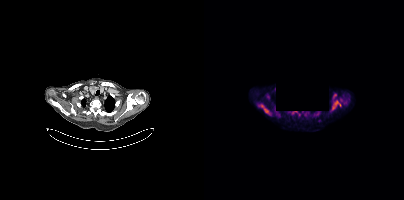
{"modality":"PSMA PET/CT","view":"axial","tracer":"[18F]PSMA-1007","image_size":[404,200],"boxes_on":"pet_panel","coord_format":"x0,y0,x1,y1","partial":true,"lesion_bboxes":[[332,100,341,109],[261,105,270,115]],"de-identification":"privacy mask (black rectangle)"}